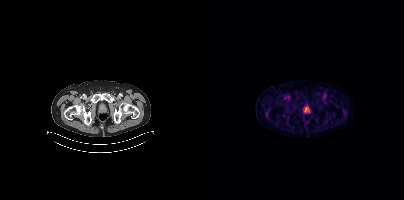
{"image_size":[404,200],"boxes_on":"pet_panel","coord_format":"x0,y0,x1,y1","lesion_bboxes":[],"small_foci_centers":[[306,109]],"modality":"PSMA PET/CT","view":"axial","tracer":"68Ga-PSMA"}